Paired axial CT (left) and PSMA PET (right), [68Ga]Ga-PSMA-11 tracer. Acquired on Siemens Biograph 64-4R TruePoint. Slice position z = -556 mm. PET matrix 168×168, 4.1 mm in-plane voxel size.
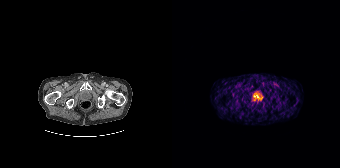
No PSMA-avid tumor lesions on this slice.